Left: CT. Right: PSMA PET, same axial level, 18F-PSMA tracer. Acquired on Siemens Biograph mCT Flow 20.
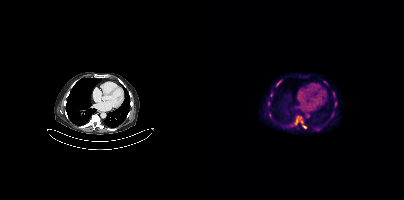
Coordinates are pixels of the whole 404×200 image, on the PET (right) panel. (showing 6 of 8 foci) PSMA-avid tumor lesion bounding boxes (x0, y0)-(x1, y1): (295, 116)-(302, 124); (276, 81)-(280, 86); (302, 125)-(306, 128); (333, 92)-(334, 96). Small PSMA-avid foci (2 to 4 PET voxels across) near (center x, center y): (271, 94); (335, 103).